Technique: Two-panel axial: CT | PSMA PET, [18F]PSMA-1007 tracer. slice 233 of 431. PET matrix 200×200, 4.1 mm in-plane voxel size.
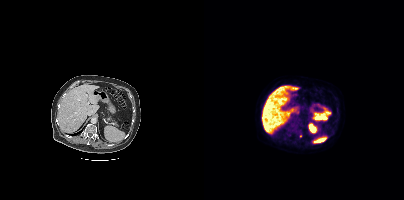
Findings: Only PSMA-avid lesion pieces thinner than 2 PET voxels on this slice (not listed).